modality: PSMA PET/CT | tracer: [68Ga]Ga-PSMA-11 | view: axial
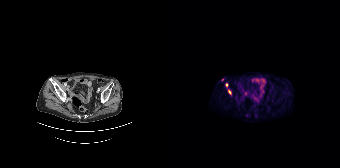
Coordinates are pixels of the whole 340×168 image, on the PET (right) panel. Small PSMA-avid foci (2 to 4 PET voxels across) near (center x, center y): (222, 79) | (226, 84) | (229, 92).